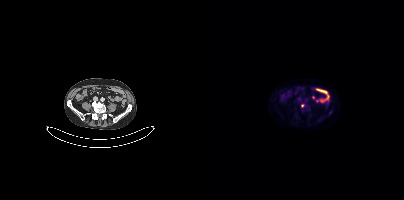
Coordinates are pixels of the whole 404×200 image, on the PET (right) panel. Small PSMA-avid focus (2 to 4 PET voxels across) near (center x, center y): (302, 105).